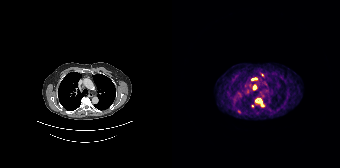
Two-panel axial: CT | PSMA PET, 68Ga tracer. PET matrix 168×168, 4.1 mm in-plane voxel size.
Coordinates are pixels of the whole 340×168 image, on the PET (right) panel. PSMA-avid tumor lesion bounding boxes (partial; 1 more focus not listed):
| # | x0 | y0 | x1 | y1 |
|---|---|---|---|---|
| 1 | 255 | 98 | 263 | 106 |
| 2 | 253 | 85 | 256 | 89 |
| 3 | 251 | 78 | 257 | 80 |
Small PSMA-avid foci (2 to 4 PET voxels across) near (center x, center y): (239, 111); (262, 74).